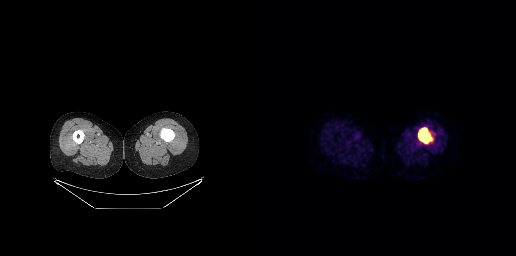
{"modality":"PSMA PET/CT","view":"axial","tracer":"[18F]PSMA-1007","image_size":[516,256],"boxes_on":"pet_panel","coord_format":"x0,y0,x1,y1","lesion_bboxes":[[418,128,431,143]]}